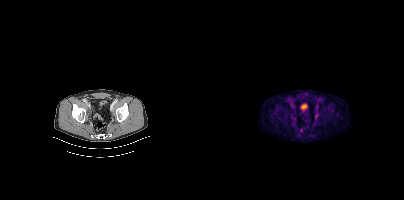
Technique: Left: CT. Right: PSMA PET, same axial level, 18F tracer. slice 83 of 448. PET matrix 200×200, 4.1 mm in-plane voxel size.
Findings: Coordinates are pixels of the whole 404×200 image, on the PET (right) panel. (showing 1 of 3 foci) Small PSMA-avid focus (2 to 4 PET voxels across) near (center x, center y): (316, 116).